Technique: Two-panel axial: CT | PSMA PET, 18F tracer. slice 329 of 462. PET matrix 200×200, 4.1 mm in-plane voxel size.
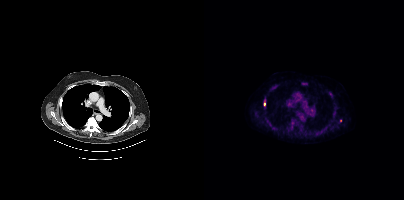
Findings: Coordinates are pixels of the whole 404×200 image, on the PET (right) panel. (showing 4 of 6 foci) PSMA-avid tumor lesion bounding boxes (x0, y0)-(x1, y1): (265, 117)-(270, 123) | (291, 121)-(294, 126) | (263, 100)-(265, 106). Small PSMA-avid focus (2 to 4 PET voxels across) near (center x, center y): (340, 120).